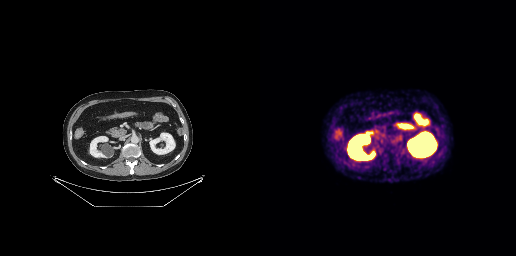
Negative for PSMA-avid disease on this slice.